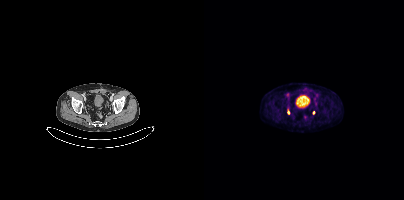
- Paired axial CT (left) and PSMA PET (right), 18F-PSMA tracer
Findings: Coordinates are pixels of the whole 404×200 image, on the PET (right) panel. Small PSMA-avid foci (2 to 4 PET voxels across) near (center x, center y): (288, 112); (313, 112).